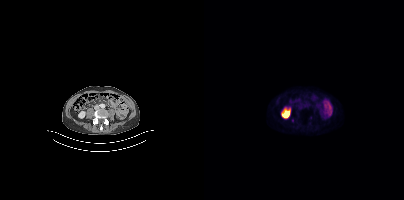
Coordinates are pixels of the whole 404×200 image, on the PET (right) panel. Small PSMA-avid focus (2 to 4 PET voxels across) near (center x, center y): (292, 120).
modality: PSMA PET/CT | tracer: 18F | view: axial | PET matrix: 200×200